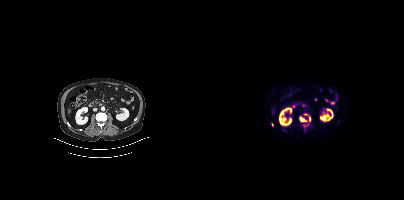
Findings: Coordinates are pixels of the whole 404×200 image, on the PET (right) panel. (showing 3 of 4 foci) PSMA-avid tumor lesion bounding box (x1, y1, x2, y2): x1=299 y1=116 x2=306 y2=121. Small PSMA-avid foci (2 to 4 PET voxels across) near (center x, center y): (309, 118) / (272, 125).
Technique: Two-panel axial: CT | PSMA PET, 18F-PSMA tracer.